Technique: Left: CT. Right: PSMA PET, same axial level, 18F tracer. slice position z = -1197 mm.
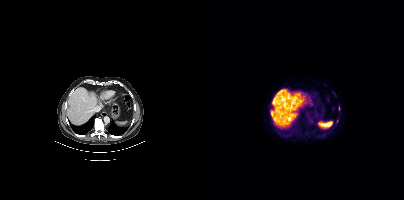
Findings: Coordinates are pixels of the whole 404×200 image, on the PET (right) panel. (showing 1 of 2 foci) Small PSMA-avid focus (2 to 4 PET voxels across) near (center x, center y): (337, 121).